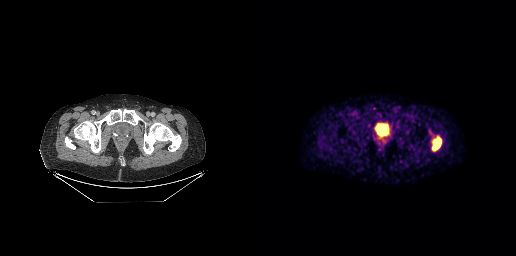
Left: CT. Right: PSMA PET, same axial level, [68Ga]Ga-PSMA-11 tracer. Acquired on GE Discovery 690. Coordinates are pixels of the whole 516×256 image, on the PET (right) panel. PSMA-avid tumor lesion bounding box (x0,y0,x1,y1): [432,137,441,150].